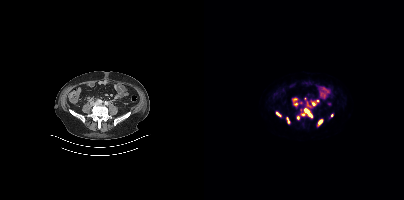
Coordinates are pixels of the whole 404×200 image, on the PET (right) panel. PSMA-avid tumor lesion bounding boxes:
| # | x0 | y0 | x1 | y1 |
|---|---|---|---|---|
| 1 | 301 | 108 | 312 | 117 |
| 2 | 318 | 119 | 322 | 125 |
| 3 | 304 | 97 | 308 | 105 |
| 4 | 286 | 117 | 289 | 123 |
| 5 | 276 | 112 | 280 | 116 |
| 6 | 293 | 98 | 297 | 100 |
Small PSMA-avid foci (2 to 4 PET voxels across) near (center x, center y): (313, 103); (295, 104); (298, 117); (332, 115); (301, 102); (317, 100).
Two-panel axial: CT | PSMA PET, 18F tracer. Slice position z = -1457 mm. PET matrix 200×200, 4.1 mm in-plane voxel size.